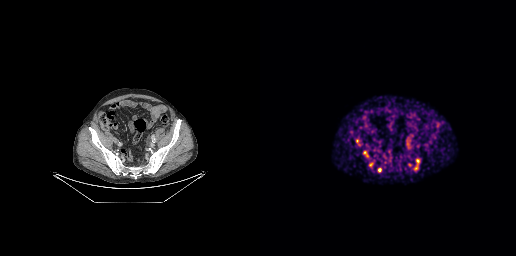
Technique: Paired axial CT (left) and PSMA PET (right), [68Ga]Ga-PSMA-11 tracer.
Findings: Coordinates are pixels of the whole 516×256 image, on the PET (right) panel. (showing 4 of 6 foci) Small PSMA-avid foci (2 to 4 PET voxels across) near (center x, center y): (379, 169); (418, 160); (364, 152); (370, 164).